Two-panel axial: CT | PSMA PET, 18F-PSMA tracer. Slice 404 of 423. PET matrix 200×200, 4.1 mm in-plane voxel size. A rectangular block over the head has been blanked out for de-identification.
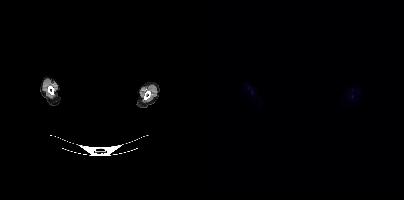
Negative for PSMA-avid disease on this slice.